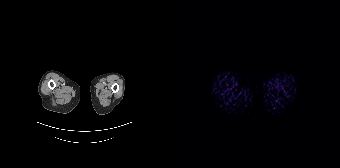
modality: PSMA PET/CT | tracer: [68Ga]Ga-PSMA-11 | view: axial
No tumor lesions annotated on this slice.